Two-panel axial: CT | PSMA PET, 18F tracer. Acquired on Siemens Biograph mCT Flow 20. PET matrix 200×200, 4.1 mm in-plane voxel size.
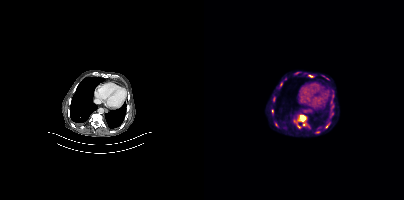
Coordinates are pixels of the whole 404×200 image, on the PET (right) panel. (showing 2 of 4 foci) PSMA-avid tumor lesion bounding box (x1, y1, x2, y2): x1=297 y1=115 x2=306 y2=125. Small PSMA-avid focus (2 to 4 PET voxels across) near (center x, center y): (298, 126).